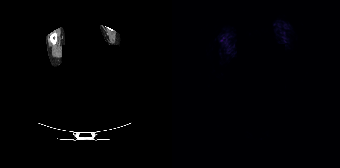
{"modality":"PSMA PET/CT","view":"axial","tracer":"68Ga","image_size":[340,168],"boxes_on":"pet_panel","coord_format":"x0,y0,x1,y1","deidentification":"head region blanked (face removed)","psma_avid_lesions":false}